Technique: Two-panel axial: CT | PSMA PET, 68Ga-PSMA tracer.
Note: The head region is masked for de-identification.
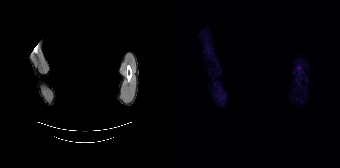
Findings: Negative for PSMA-avid disease on this slice.